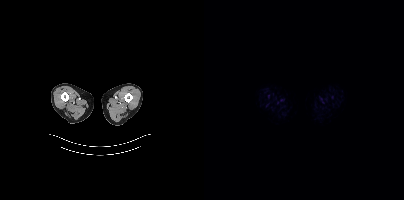
modality: PSMA PET/CT | tracer: [18F]PSMA-1007 | view: axial | PET matrix: 200×200
This slice has no annotated PSMA-avid lesion.